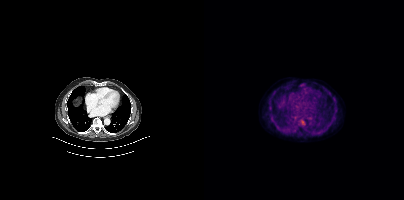
modality: PSMA PET/CT | tracer: 18F | view: axial | PET matrix: 200×200
Coordinates are pixels of the whole 404×200 image, on the PET (right) panel. PSMA-avid tumor lesion bounding box (x0,y0,x1,y1): [300,120,304,124].